- Two-panel axial: CT | PSMA PET, [18F]PSMA-1007 tracer
- acquired on Siemens Biograph mCT Flow 20
- slice position z = -804 mm
- PET matrix 200×200, 4.1 mm in-plane voxel size
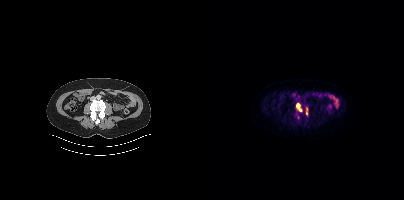
Findings: Coordinates are pixels of the whole 404×200 image, on the PET (right) panel. (showing 1 of 2 foci) PSMA-avid tumor lesion bounding box (x1, y1, x2, y2): x1=296 y1=103 x2=301 y2=111.